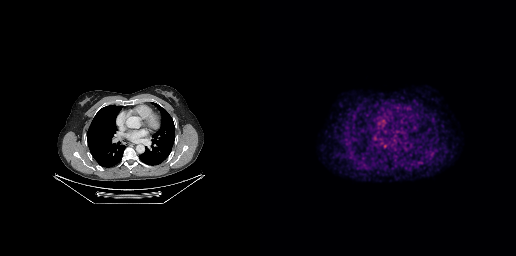
No tumor lesions annotated on this slice.
modality: PSMA PET/CT | tracer: 18F | view: axial | PET matrix: 256×256